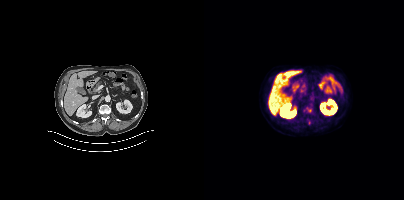
modality: PSMA PET/CT | tracer: 18F-PSMA | view: axial
Coordinates are pixels of the whole 404×200 image, on the PET (right) panel. (showing 1 of 2 foci) Small PSMA-avid focus (2 to 4 PET voxels across) near (center x, center y): (310, 110).